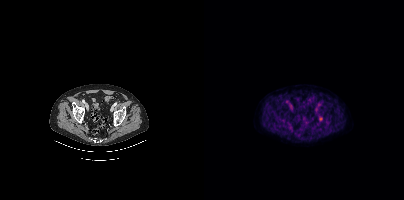
{"modality":"PSMA PET/CT","view":"axial","tracer":"18F-PSMA","image_size":[404,200],"boxes_on":"pet_panel","coord_format":"x0,y0,x1,y1","psma_avid_lesions":false}